modality: PSMA PET/CT | tracer: 68Ga-PSMA | view: axial
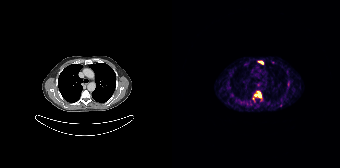
Coordinates are pixels of the whole 340×168 image, on the PET (right) panel. (showing 3 of 5 foci) PSMA-avid tumor lesion bounding boxes (x0,y0,x1,y1): [253,91,261,100] [287,81,289,88] [258,61,263,64].